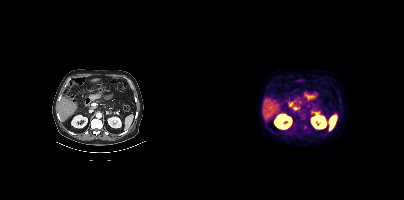
No PSMA-avid tumor lesions on this slice.